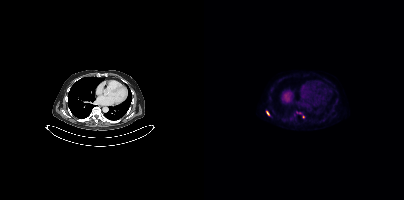
- Paired axial CT (left) and PSMA PET (right), 18F tracer
- acquired on Siemens Biograph mCT Flow 20
- slice position z = 174 mm
- PET matrix 200×200, 4.1 mm in-plane voxel size
Findings: Coordinates are pixels of the whole 404×200 image, on the PET (right) panel. (showing 1 of 2 foci) Small PSMA-avid focus (2 to 4 PET voxels across) near (center x, center y): (267, 113).